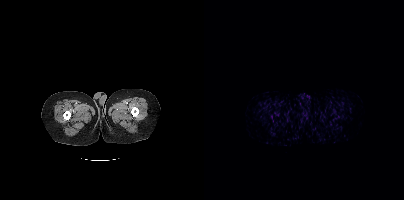
No tumor lesions annotated on this slice.